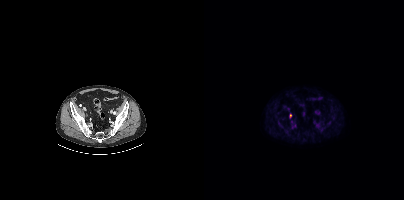
Coordinates are pixels of the whole 404×200 image, on the PET (right) panel. Small PSMA-avid focus (2 to 4 PET voxels across) near (center x, center y): (290, 115).
modality: PSMA PET/CT | tracer: 18F-PSMA | view: axial